modality: PSMA PET/CT | tracer: 18F | view: axial
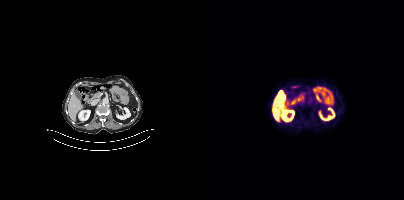
No tumor lesions annotated on this slice.